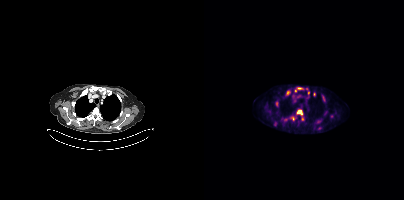
modality: PSMA PET/CT | tracer: [18F]PSMA-1007 | view: axial | PET matrix: 200×200
Coordinates are pixels of the whole 404×200 image, on the PET (right) panel. (showing 10 of 12 foci) PSMA-avid tumor lesion bounding boxes (x0,y0,x1,y1): [297,110,302,115], [295,87,302,91], [322,95,325,101], [286,90,290,94]. Small PSMA-avid foci (2 to 4 PET voxels across) near (center x, center y): (276, 102), (308, 92), (306, 88), (314, 94), (293, 118), (302, 118).